- Paired axial CT (left) and PSMA PET (right), 18F tracer
- acquired on GE Discovery 690
- slice 119 of 263
- PET matrix 256×256, 2.7 mm in-plane voxel size
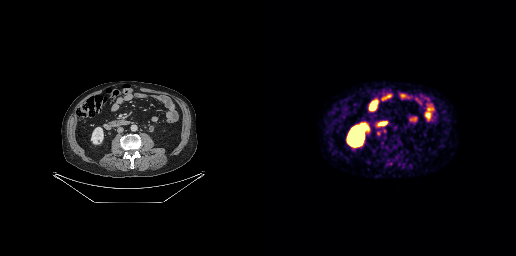
Findings: Coordinates are pixels of the whole 516×256 image, on the PET (right) panel. Small PSMA-avid foci (2 to 4 PET voxels across) near (center x, center y): (378, 133) / (384, 131).